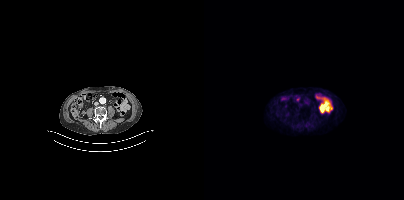
Left: CT. Right: PSMA PET, same axial level, 18F tracer. Acquired on Siemens Biograph mCT Flow 20. This slice has no annotated PSMA-avid lesion.